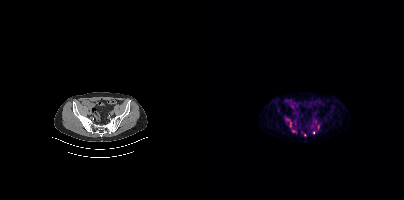
modality: PSMA PET/CT | tracer: 68Ga | view: axial
Coordinates are pixels of the whole 404×200 image, on the PET (right) panel. (showing 1 of 5 foci) Small PSMA-avid focus (2 to 4 PET voxels across) near (center x, center y): (313, 132).